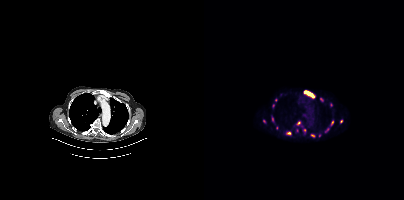
{"image_size":[404,200],"boxes_on":"pet_panel","coord_format":"x0,y0,x1,y1","partial":true,"lesion_bboxes":[[304,91,314,97],[286,132,290,134]],"small_foci_centers":[[327,129],[312,135],[272,119],[332,122],[298,123],[277,127],[341,121],[304,130]],"modality":"PSMA PET/CT","view":"axial","tracer":"68Ga-PSMA"}